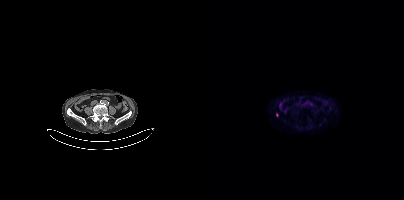
Coordinates are pixels of the whole 404×200 image, on the PET (right) panel. (showing 1 of 2 foci) Small PSMA-avid focus (2 to 4 PET voxels across) near (center x, center y): (277, 115).